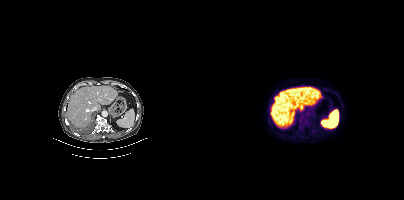
Left: CT. Right: PSMA PET, same axial level, [18F]PSMA-1007 tracer. Acquired on Siemens Biograph mCT Flow 20. Slice position z = -1152 mm. Coordinates are pixels of the whole 404×200 image, on the PET (right) panel. Small PSMA-avid focus (2 to 4 PET voxels across) near (center x, center y): (300, 121).